Paired axial CT (left) and PSMA PET (right), [18F]PSMA-1007 tracer. PET matrix 200×200, 4.1 mm in-plane voxel size.
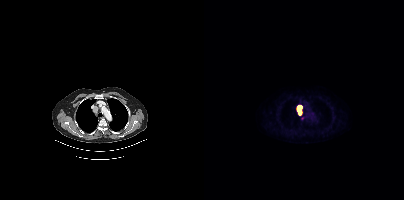
Coordinates are pixels of the whole 404×200 image, on the PET (right) panel. PSMA-avid tumor lesion bounding boxes:
| # | x0 | y0 | x1 | y1 |
|---|---|---|---|---|
| 1 | 298 | 109 | 301 | 114 |
Small PSMA-avid focus (2 to 4 PET voxels across) near (center x, center y): (302, 118).